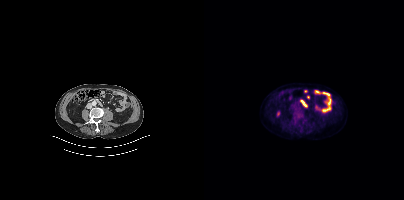
No tumor lesions annotated on this slice.